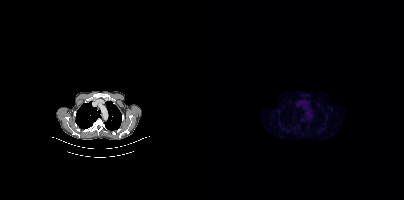
This slice has no annotated PSMA-avid lesion. Left: CT. Right: PSMA PET, same axial level, [18F]PSMA-1007 tracer. PET matrix 200×200, 4.1 mm in-plane voxel size.